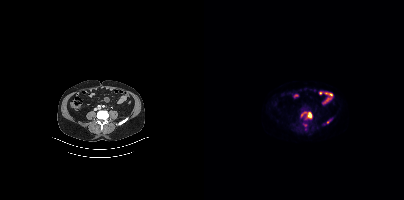
Coordinates are pixels of the whole 404×200 image, on the PET (right) panel. (showing 1 of 2 foci) PSMA-avid tumor lesion bounding box (x0, y0)-(x1, y1): (308, 112)-(311, 117).